Two-panel axial: CT | PSMA PET, 18F-PSMA tracer. Acquired on Siemens Biograph mCT Flow 20. Slice position z = -1414 mm. PET matrix 200×200, 4.1 mm in-plane voxel size.
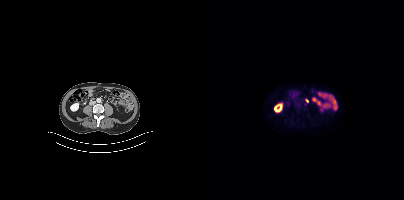
Coordinates are pixels of the whole 404×200 image, on the PET (right) panel. PSMA-avid tumor lesion bounding boxes:
| # | x0 | y0 | x1 | y1 |
|---|---|---|---|---|
| 1 | 305 | 99 | 308 | 105 |